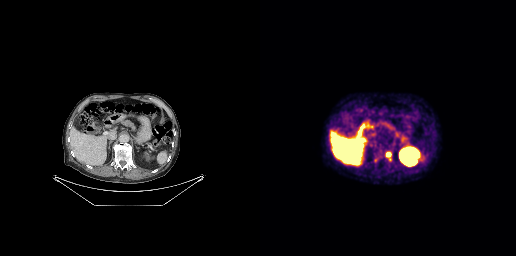
modality: PSMA PET/CT | tracer: 18F-PSMA | view: axial
Coordinates are pixels of the whole 516×256 image, on the PET (right) panel. PSMA-avid tumor lesion bounding boxes (x1, y1, x2, y2): x1=386 y1=152 x2=391 y2=161; x1=374 y1=155 x2=378 y2=161.